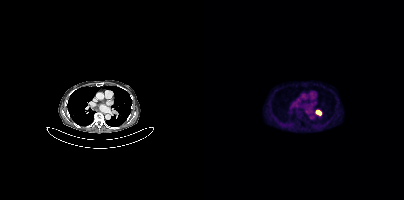
Coordinates are pixels of the whole 404×200 image, on the PET (right) panel. PSMA-avid tumor lesion bounding box (x0,y0,x1,y1): [315,110,321,115].